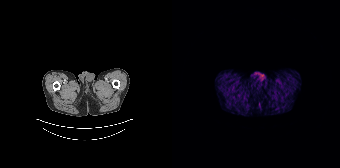
Negative for PSMA-avid disease on this slice.